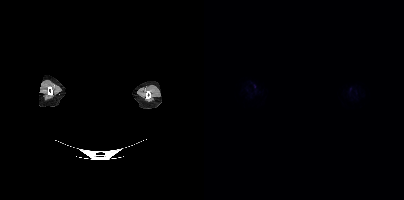
A rectangle over the head was blacked out to remove identifiable facial features. Left: CT. Right: PSMA PET, same axial level, 18F tracer. PET matrix 200×200, 4.1 mm in-plane voxel size. No PSMA-avid tumor lesions on this slice.